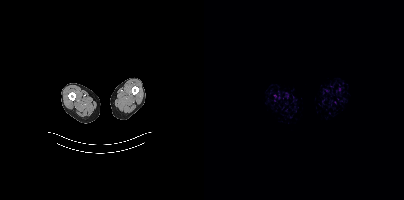
No tumor lesions annotated on this slice. Left: CT. Right: PSMA PET, same axial level, 18F tracer. Acquired on Siemens Biograph mCT Flow 20. Slice 1 of 413.